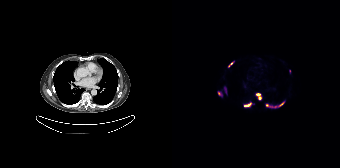
Coordinates are pixels of the whole 340×168 image, on the PET (right) panel. (showing 6 of 7 foci) PSMA-avid tumor lesion bounding boxes (x0,y0,x1,y1): [266,101,284,108]; [255,93,261,100]; [246,102,252,107]; [218,91,222,96]; [228,61,234,67]; [225,88,226,92].